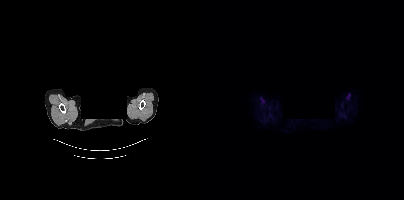
De-identified by setting a box covering the face to black before release.
Negative for PSMA-avid disease on this slice.